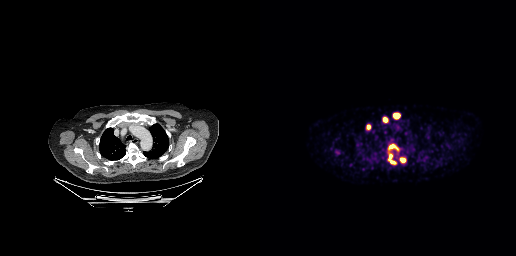
Two-panel axial: CT | PSMA PET, 68Ga-PSMA tracer. Acquired on GE Discovery 690. PET matrix 256×256, 2.7 mm in-plane voxel size.
Coordinates are pixels of the whole 516×256 image, on the PET (right) panel. PSMA-avid tumor lesion bounding boxes:
| # | x0 | y0 | x1 | y1 |
|---|---|---|---|---|
| 1 | 388 | 154 | 395 | 164 |
| 2 | 393 | 113 | 399 | 118 |
| 3 | 389 | 144 | 398 | 149 |
| 4 | 400 | 158 | 405 | 162 |
| 5 | 383 | 117 | 387 | 121 |
Small PSMA-avid focus (2 to 4 PET voxels across) near (center x, center y): (368, 126).